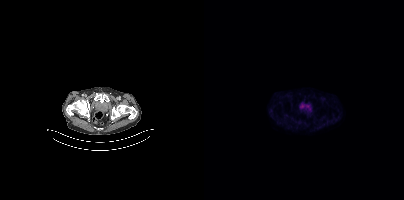
This slice has no annotated PSMA-avid lesion.
modality: PSMA PET/CT | tracer: 18F | view: axial